Two-panel axial: CT | PSMA PET, 68Ga tracer. PET matrix 168×168, 4.1 mm in-plane voxel size. The head region is masked for de-identification.
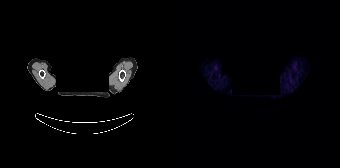
Negative for PSMA-avid disease on this slice.